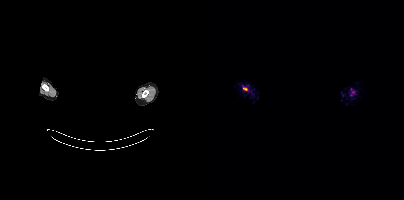
Coordinates are pixels of the whole 404×200 image, on the PET (right) panel. PSMA-avid tumor lesion bounding box (x0,y0,x1,y1): [243,87,247,90].
redaction: head region blacked out before release | modality: PSMA PET/CT | tracer: 18F | view: axial